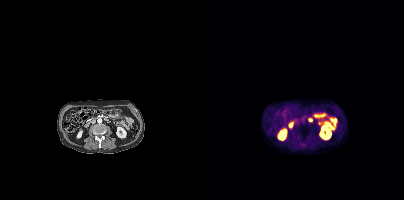
{"modality":"PSMA PET/CT","view":"axial","tracer":"18F-PSMA","image_size":[404,200],"boxes_on":"pet_panel","coord_format":"x0,y0,x1,y1","psma_avid_lesions":false}